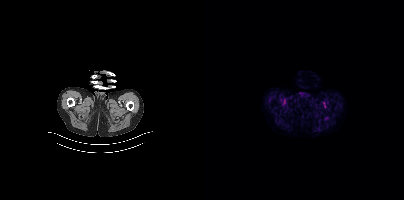
- Left: CT. Right: PSMA PET, same axial level, [18F]PSMA-1007 tracer
Findings: No PSMA-avid tumor lesions on this slice.